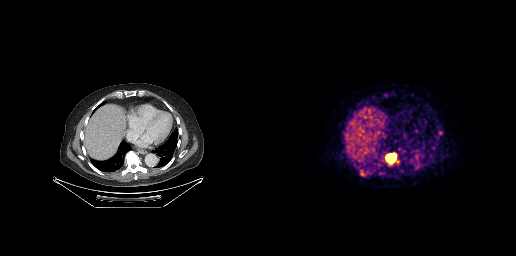
Two-panel axial: CT | PSMA PET, [68Ga]Ga-PSMA-11 tracer. Slice position z = -494 mm. PET matrix 256×256, 2.7 mm in-plane voxel size. Coordinates are pixels of the whole 516×256 image, on the PET (right) panel. PSMA-avid tumor lesion bounding box (x0, y0)-(x1, y1): (385, 153)-(396, 164).